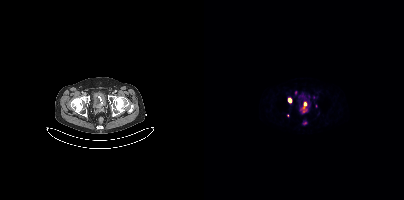
- Left: CT. Right: PSMA PET, same axial level, 68Ga tracer
- PET matrix 200×200, 4.1 mm in-plane voxel size
Findings: Coordinates are pixels of the whole 404×200 image, on the PET (right) panel. (showing 5 of 6 foci) PSMA-avid tumor lesion bounding boxes (x1, y1, x2, y2): x1=300 y1=103 x2=307 y2=112 | x1=288 y1=98 x2=291 y2=102. Small PSMA-avid foci (2 to 4 PET voxels across) near (center x, center y): (295, 92) | (287, 115) | (316, 105).